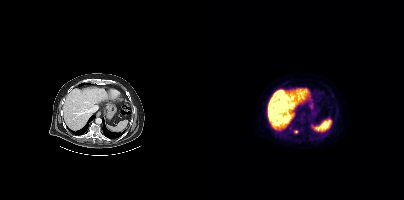
{"modality":"PSMA PET/CT","view":"axial","tracer":"18F","image_size":[404,200],"boxes_on":"pet_panel","coord_format":"x0,y0,x1,y1","lesion_bboxes":[],"small_foci_centers":[[295,131]]}